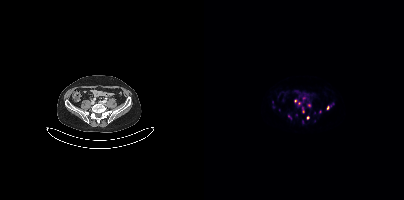
- Paired axial CT (left) and PSMA PET (right), 68Ga tracer
- slice position z = -1379 mm
Findings: Coordinates are pixels of the whole 404×200 image, on the PET (right) panel. PSMA-avid tumor lesion bounding box (x1, y1, x2, y2): x1=288 y1=115 x2=291 y2=119. Small PSMA-avid foci (2 to 4 PET voxels across) near (center x, center y): (302, 121); (295, 101); (304, 98); (299, 103); (309, 105); (327, 107); (303, 111); (320, 111); (307, 117).